Paired axial CT (left) and PSMA PET (right), 18F-PSMA tracer. Acquired on Siemens Biograph mCT Flow 20. Slice 20 of 417. PET matrix 200×200, 4.1 mm in-plane voxel size.
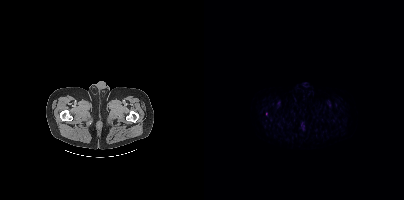
Coordinates are pixels of the whole 404×200 image, on the PET (right) panel. Small PSMA-avid focus (2 to 4 PET voxels across) near (center x, center y): (266, 113).